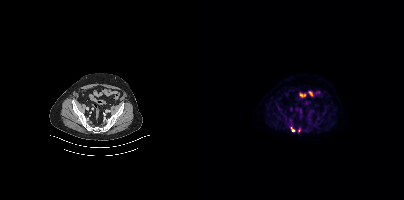
Findings: Coordinates are pixels of the whole 404×200 image, on the PET (right) panel. (showing 1 of 2 foci) PSMA-avid tumor lesion bounding box (x0,y0,x1,y1): [291,127,294,131].
- Paired axial CT (left) and PSMA PET (right), 18F-PSMA tracer
- slice 117 of 405